modality: PSMA PET/CT | tracer: 18F-PSMA | view: axial
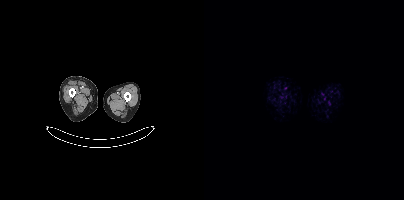
This slice has no annotated PSMA-avid lesion.